- Two-panel axial: CT | PSMA PET, 18F-PSMA tracer
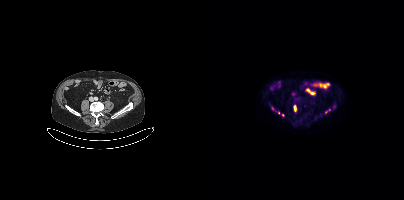
Findings: Coordinates are pixels of the whole 404×200 image, on the PET (right) panel. (showing 3 of 6 foci) PSMA-avid tumor lesion bounding boxes (x1, y1, x2, y2): x1=325 y1=109 x2=330 y2=113 | x1=294 y1=106 x2=296 y2=110. Small PSMA-avid focus (2 to 4 PET voxels across) near (center x, center y): (272, 108).